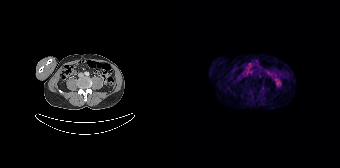
This slice has no annotated PSMA-avid lesion.